Paired axial CT (left) and PSMA PET (right), 18F tracer. Acquired on Siemens Biograph mCT Flow 20. Slice position z = -988 mm. PET matrix 200×200, 4.1 mm in-plane voxel size.
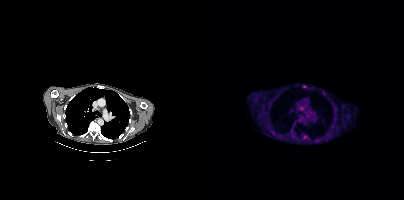
Coordinates are pixels of the whole 404×200 image, on the PET (right) panel. (showing 5 of 6 foci) PSMA-avid tumor lesion bounding box (x1, y1, x2, y2): x1=303 y1=135 x2=307 y2=139. Small PSMA-avid foci (2 to 4 PET voxels across) near (center x, center y): (304, 86) / (301, 108) / (324, 93) / (294, 123).